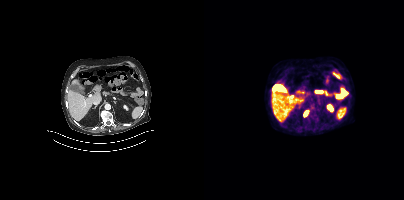
modality: PSMA PET/CT | tracer: 18F | view: axial | PET matrix: 200×200
Coordinates are pixels of the whole 404×200 image, on the PET (right) panel. PSMA-avid tumor lesion bounding box (x0, y0)-(x1, y1): (303, 110)-(308, 116).